modality: PSMA PET/CT | tracer: 18F | view: axial
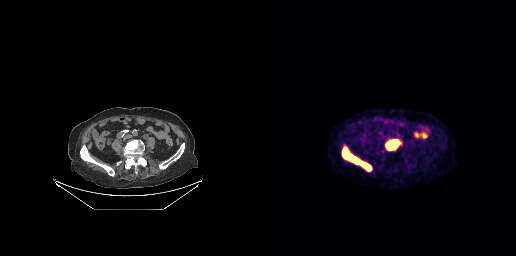
Coordinates are pixels of the whole 516×256 image, on the PET (right) panel. PSMA-avid tumor lesion bounding boxes (x1, y1, x2, y2): x1=342 y1=147 x2=371 y2=171; x1=385 y1=139 x2=401 y2=150.